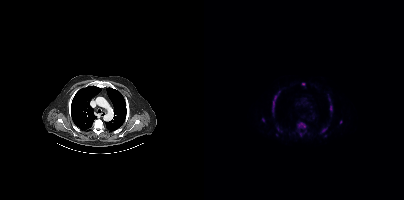
Left: CT. Right: PSMA PET, same axial level, 18F-PSMA tracer. PET matrix 200×200, 4.1 mm in-plane voxel size. Coordinates are pixels of the whole 404×200 image, on the PET (right) panel. (showing 11 of 15 foci) PSMA-avid tumor lesion bounding boxes (x0,y0,x1,y1): [297,122,305,129] [272,91,279,112] [330,105,332,111] [322,128,326,132] [299,131,305,136]. Small PSMA-avid foci (2 to 4 PET voxels across) near (center x, center y): (263, 119) (303, 84) (278, 128) (329, 99) (340, 122) (276, 134).